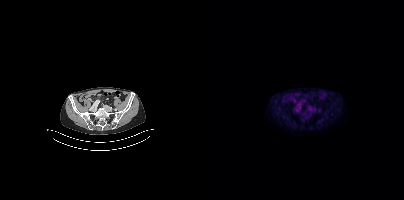
modality: PSMA PET/CT | tracer: 18F | view: axial
Negative for PSMA-avid disease on this slice.